Technique: Paired axial CT (left) and PSMA PET (right), [18F]PSMA-1007 tracer. acquired on Siemens Biograph mCT Flow 20. slice 161 of 444. PET matrix 200×200, 4.1 mm in-plane voxel size.
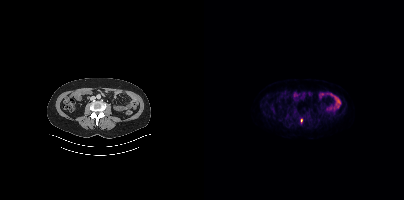
Findings: Only PSMA-avid lesion pieces thinner than 2 PET voxels on this slice (not listed).